- Two-panel axial: CT | PSMA PET, [18F]PSMA-1007 tracer
- acquired on Siemens Biograph 64-4R TruePoint
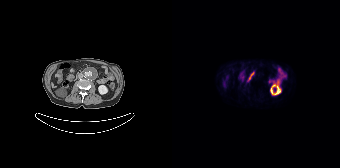
Findings: No tumor lesions annotated on this slice.